- Paired axial CT (left) and PSMA PET (right), 18F-PSMA tracer
- acquired on Siemens Biograph mCT Flow 20
- slice position z = -1184 mm
- PET matrix 200×200, 4.1 mm in-plane voxel size
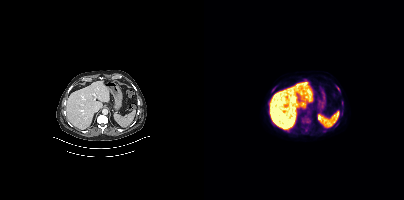
Findings: Coordinates are pixels of the whole 404×200 image, on the PET (right) panel. (showing 1 of 3 foci) PSMA-avid tumor lesion bounding box (x1, y1, x2, y2): x1=336 y1=86 x2=339 y2=90.